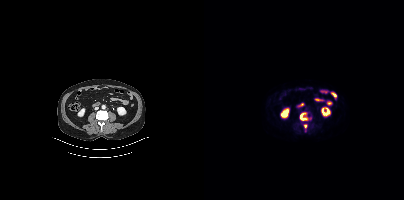
Findings: Coordinates are pixels of the whole 404×200 image, on the PET (right) panel. PSMA-avid tumor lesion bounding box (x0, y0)-(x1, y1): (300, 113)-(307, 120). Small PSMA-avid focus (2 to 4 PET voxels across) near (center x, center y): (305, 126).
Technique: Paired axial CT (left) and PSMA PET (right), 18F tracer. acquired on Siemens Biograph mCT Flow 20.